modality: PSMA PET/CT | tracer: [18F]PSMA-1007 | view: axial
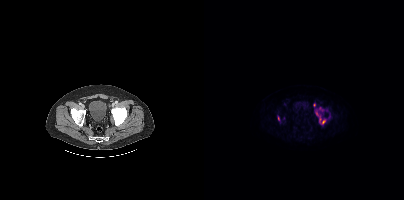
Coordinates are pixels of the whole 404×200 image, on the PET (right) panel. PSMA-avid tumor lesion bounding boxes (x1, y1, x2, y2): x1=316 y1=107 x2=321 y2=122 / x1=322 y1=119 x2=325 y2=124. Small PSMA-avid foci (2 to 4 PET voxels across) near (center x, center y): (278, 118) / (314, 105).